Face de-identified by blanking a block of the head.
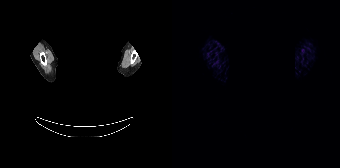
This slice has no annotated PSMA-avid lesion.